- Left: CT. Right: PSMA PET, same axial level, 18F tracer
- acquired on GE Discovery 690
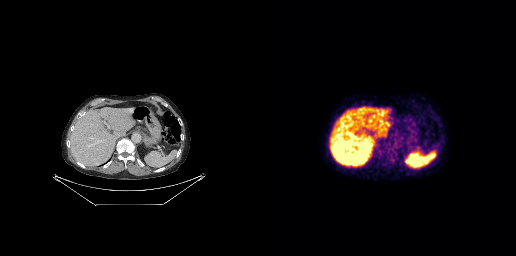
Findings: Negative for PSMA-avid disease on this slice.